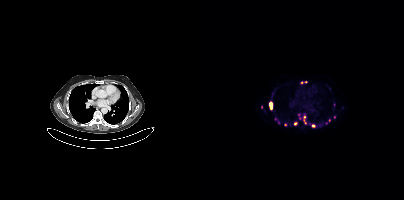
Coordinates are pixels of the whole 404×200 image, on the PET (right) panel. (showing 12 of 16 foci) PSMA-avid tumor lesion bounding boxes (x0,y0,x1,y1): [269,101,272,109], [303,116,306,123]. Small PSMA-avid foci (2 to 4 PET voxels across) near (center x, center y): (295, 123), (329, 120), (313, 125), (298, 114), (334, 116), (285, 124), (305, 81), (261, 106), (299, 118), (278, 122).
modality: PSMA PET/CT | tracer: [68Ga]Ga-PSMA-11 | view: axial